modality: PSMA PET/CT | tracer: 18F-PSMA | view: axial
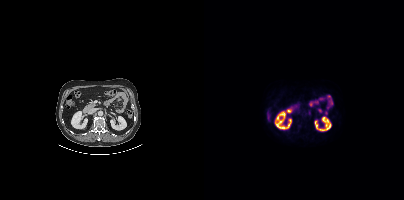
Coordinates are pixels of the whole 404×200 image, on the PET (right) panel. Small PSMA-avid focus (2 to 4 PET voxels across) near (center x, center y): (309, 112).